modality: PSMA PET/CT | tracer: 68Ga | view: axial
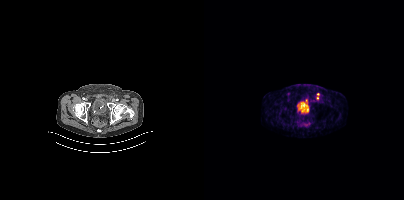
Coordinates are pixels of the whole 404×200 image, on the PET (right) panel. Small PSMA-avid foci (2 to 4 PET voxels across) near (center x, center y): (317, 94) / (317, 97) / (306, 100).